Paired axial CT (left) and PSMA PET (right), 18F-PSMA tracer. PET matrix 200×200, 4.1 mm in-plane voxel size.
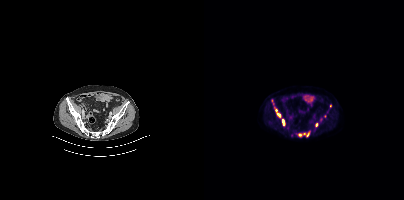
Coordinates are pixels of the whole 404×200 image, on the PET (right) panel. PSMA-avid tumor lesion bounding boxes (partial; 3 more foci not listed):
| # | x0 | y0 | x1 | y1 |
|---|---|---|---|---|
| 1 | 275 | 109 | 285 | 125 |
| 2 | 298 | 131 | 309 | 136 |
Small PSMA-avid foci (2 to 4 PET voxels across) near (center x, center y): (316, 124); (330, 105).